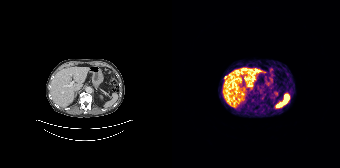
Only PSMA-avid lesion pieces thinner than 2 PET voxels on this slice (not listed).